Two-panel axial: CT | PSMA PET, [18F]PSMA-1007 tracer. PET matrix 200×200, 4.1 mm in-plane voxel size.
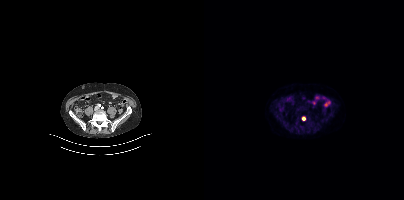
Coordinates are pixels of the whole 404×200 image, on the PET (right) panel. Small PSMA-avid focus (2 to 4 PET voxels across) near (center x, center y): (303, 118).